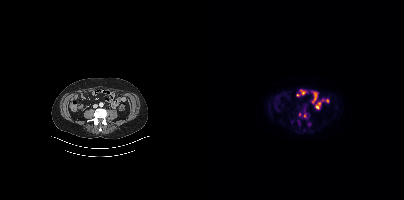
- Paired axial CT (left) and PSMA PET (right), 18F tracer
- acquired on Siemens Biograph mCT Flow 20
- PET matrix 200×200, 4.1 mm in-plane voxel size
Findings: Coordinates are pixels of the whole 404×200 image, on the PET (right) panel. PSMA-avid tumor lesion bounding boxes (x0,y0,x1,y1): [308,122,311,126] [298,121,300,125]. Small PSMA-avid foci (2 to 4 PET voxels across) near (center x, center y): (299, 114) (304, 115).